modality: PSMA PET/CT | tracer: 18F | view: axial | PET matrix: 200×200
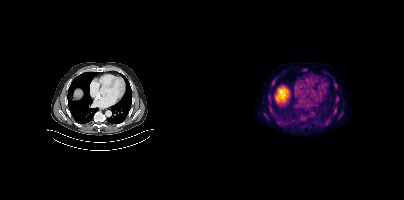
Coordinates are pixels of the whole 404×200 image, on the PET (right) panel. PSMA-avid tumor lesion bounding boxes (x0, y0)-(x1, y1): (302, 69)-(306, 71); (264, 113)-(268, 119). Small PSMA-avid foci (2 to 4 PET voxels across) near (center x, center y): (335, 110); (274, 79).